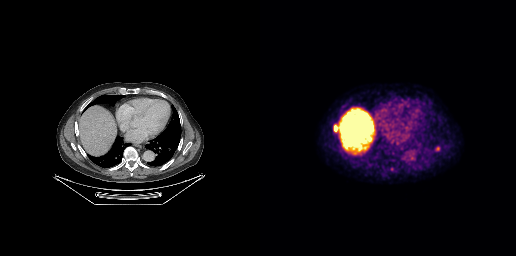
Paired axial CT (left) and PSMA PET (right), [18F]PSMA-1007 tracer.
Coordinates are pixels of the whole 516×256 image, on the PET (right) panel. PSMA-avid tumor lesion bounding boxes:
| # | x0 | y0 | x1 | y1 |
|---|---|---|---|---|
| 1 | 334 | 124 | 339 | 131 |
Small PSMA-avid focus (2 to 4 PET voxels across) near (center x, center y): (437, 148).